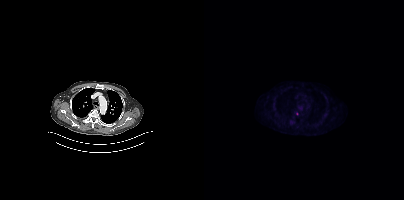
Coordinates are pixels of the whole 404×200 image, on the PET (right) panel. Small PSMA-avid focus (2 to 4 PET voxels across) near (center x, center y): (297, 113).